Technique: Left: CT. Right: PSMA PET, same axial level, 18F tracer. acquired on Siemens Biograph mCT Flow 20.
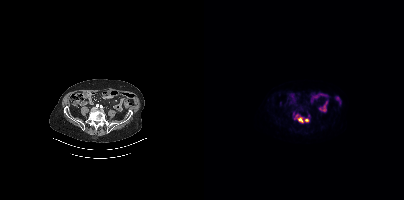
Findings: Coordinates are pixels of the whole 404×200 image, on the PET (right) panel. PSMA-avid tumor lesion bounding box (x0,y0,x1,y1): [293,112,309,123]. Small PSMA-avid focus (2 to 4 PET voxels across) near (center x, center y): (308, 115).